Technique: Left: CT. Right: PSMA PET, same axial level, [18F]PSMA-1007 tracer. slice 106 of 367. PET matrix 200×200, 4.1 mm in-plane voxel size.
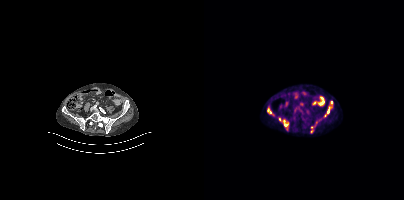
Findings: Coordinates are pixels of the whole 404×200 image, on the PET (right) panel. PSMA-avid tumor lesion bounding boxes (x0, y0)-(x1, y1): (283, 123)-(288, 130) | (267, 108)-(273, 115) | (327, 106)-(331, 112). Small PSMA-avid foci (2 to 4 PET voxels across) near (center x, center y): (279, 119) | (331, 103).